modality: PSMA PET/CT | tracer: 18F-PSMA | view: axial | PET matrix: 256×256
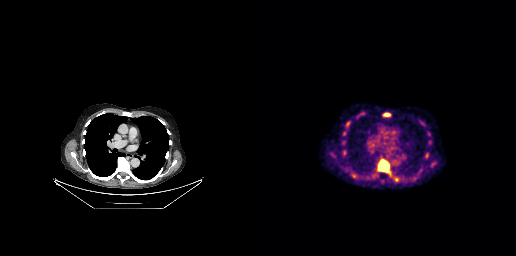
Coordinates are pixels of the whole 516×256 image, on the PET (right) panel. (showing 4 of 5 foci) PSMA-avid tumor lesion bounding boxes (x0, y0)-(x1, y1): (377, 159)-(390, 175) | (345, 121)-(350, 128) | (383, 113)-(390, 116) | (393, 177)-(399, 181).